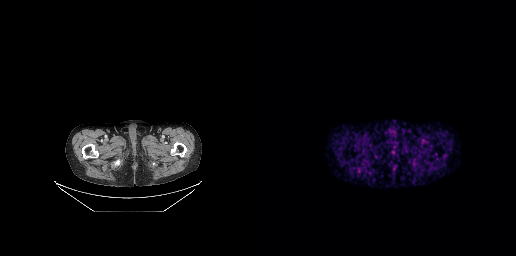
modality: PSMA PET/CT | tracer: 68Ga | view: axial
This slice has no annotated PSMA-avid lesion.